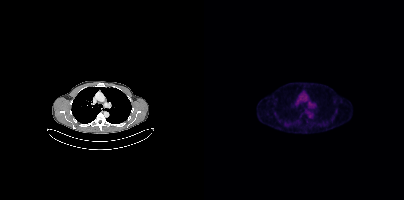
modality: PSMA PET/CT | tracer: [18F]PSMA-1007 | view: axial
Negative for PSMA-avid disease on this slice.